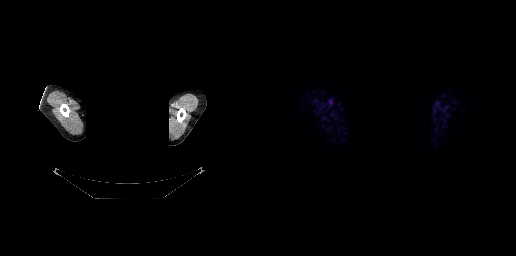
{"modality":"PSMA PET/CT","view":"axial","tracer":"[68Ga]Ga-PSMA-11","image_size":[516,256],"boxes_on":"pet_panel","coord_format":"x0,y0,x1,y1","psma_avid_lesions":false,"de-identification":"head region blanked (face removed)"}